- Two-panel axial: CT | PSMA PET, [18F]PSMA-1007 tracer
- PET matrix 200×200, 4.1 mm in-plane voxel size
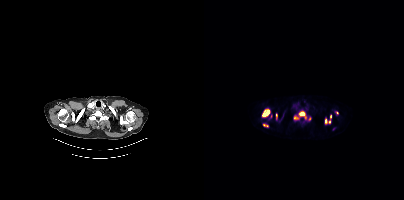
Findings: Coordinates are pixels of the whole 404×200 image, on the PET (right) panel. PSMA-avid tumor lesion bounding boxes (x1, y1, x2, y2): x1=262 y1=109 x2=269 y2=116 | x1=299 y1=111 x2=306 y2=118 | x1=294 y1=116 x2=298 y2=119 | x1=325 y1=119 x2=327 y2=123 | x1=263 y1=124 x2=267 y2=126. Small PSMA-avid foci (2 to 4 PET voxels across) near (center x, center y): (330, 116) | (276, 115) | (329, 122) | (337, 112) | (309, 118).